- Left: CT. Right: PSMA PET, same axial level, 18F tracer
- slice position z = -701 mm
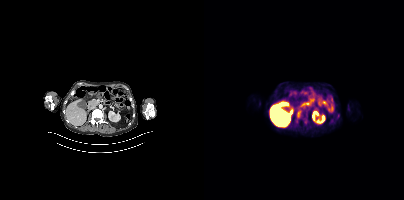
Findings: Coordinates are pixels of the whole 404×200 image, on the PET (right) panel. PSMA-avid tumor lesion bounding box (x0,y0,x1,y1): [297,111,301,118].